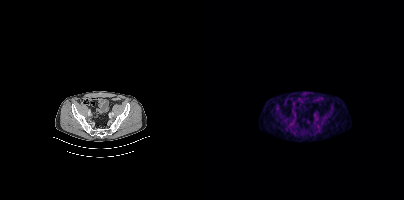
This slice has no annotated PSMA-avid lesion.